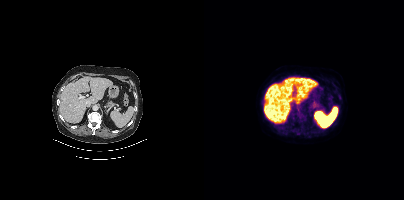
Negative for PSMA-avid disease on this slice.